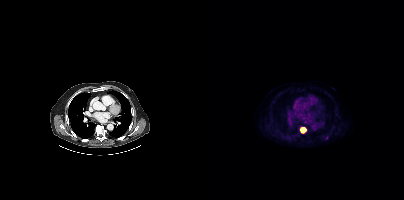
Findings: Coordinates are pixels of the whole 404×200 image, on the PET (right) panel. PSMA-avid tumor lesion bounding box (x0, y0)-(x1, y1): (300, 127)-(306, 133). Small PSMA-avid focus (2 to 4 PET voxels across) near (center x, center y): (327, 138).
- Left: CT. Right: PSMA PET, same axial level, 18F tracer
- PET matrix 200×200, 4.1 mm in-plane voxel size